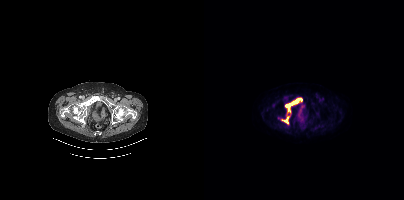
Technique: Left: CT. Right: PSMA PET, same axial level, [18F]PSMA-1007 tracer. PET matrix 200×200, 4.1 mm in-plane voxel size.
Findings: Coordinates are pixels of the whole 404×200 image, on the PET (right) panel. PSMA-avid tumor lesion bounding boxes (x0,y0,x1,y1): [285,98,302,112]; [284,117,288,123].